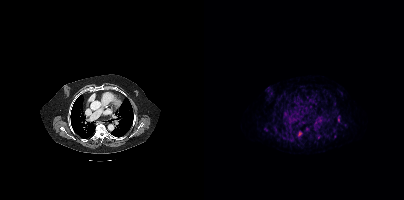
Coordinates are pixels of the whole 404×200 image, on the PET (right) panel. PSMA-avid tumor lesion bounding box (x1, y1, x2, y2): x1=298 y1=131 x2=302 y2=136.
modality: PSMA PET/CT | tracer: 68Ga-PSMA | view: axial | PET matrix: 200×200